modality: PSMA PET/CT | tracer: 68Ga | view: axial | PET matrix: 256×256
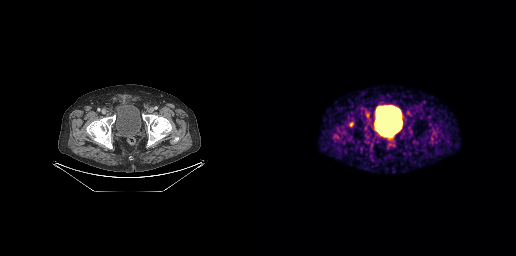
Coordinates are pixels of the whole 516×256 image, on the PET (right) panel. (showing 1 of 2 foci) Small PSMA-avid focus (2 to 4 PET voxels across) near (center x, center y): (367, 113).